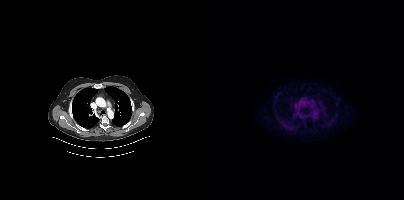
This slice has no annotated PSMA-avid lesion.